Two-panel axial: CT | PSMA PET, [18F]PSMA-1007 tracer.
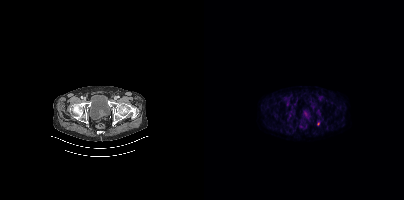
Coordinates are pixels of the whole 404×200 image, on the PET (right) panel. Small PSMA-avid focus (2 to 4 PET voxels across) near (center x, center y): (318, 123).